Technique: Two-panel axial: CT | PSMA PET, 18F-PSMA tracer.
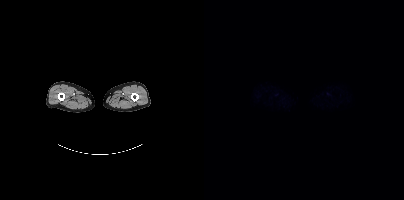
Findings: No PSMA-avid tumor lesions on this slice.